modality: PSMA PET/CT | tracer: 68Ga-PSMA | view: axial
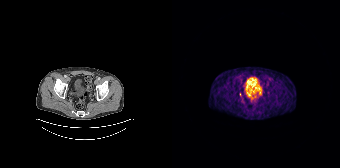
Only PSMA-avid lesion pieces thinner than 2 PET voxels on this slice (not listed).